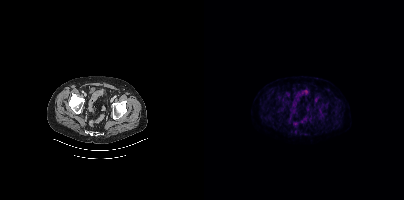
{"modality":"PSMA PET/CT","view":"axial","tracer":"[18F]PSMA-1007","image_size":[404,200],"boxes_on":"pet_panel","coord_format":"x0,y0,x1,y1","psma_avid_lesions":false}